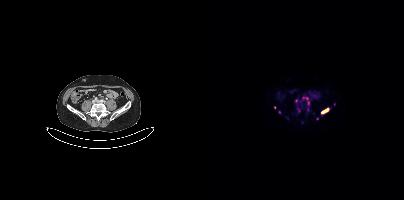
Left: CT. Right: PSMA PET, same axial level, 68Ga tracer. Acquired on Siemens Biograph mCT Flow 20. Slice position z = -1363 mm. Coordinates are pixels of the whole 404×200 image, on the PET (right) panel. (showing 7 of 9 foci) PSMA-avid tumor lesion bounding boxes (x0,y0,x1,y1): [303,97,309,104] [322,109,328,113] [307,107,309,111]. Small PSMA-avid foci (2 to 4 PET voxels across) near (center x, center y): (279, 112) (317, 118) (274, 107) (302, 122).